- Left: CT. Right: PSMA PET, same axial level, [18F]PSMA-1007 tracer
- slice 138 of 263
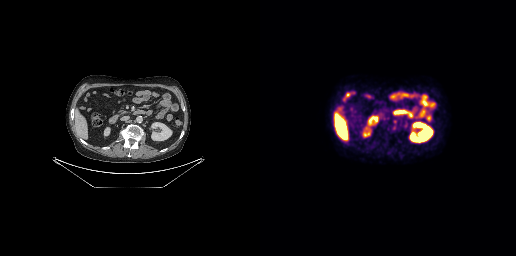
Findings: Coordinates are pixels of the whole 516×256 image, on the PET (right) panel. PSMA-avid tumor lesion bounding box (x0,y0,x1,y1): [393,120,396,129].